modality: PSMA PET/CT | tracer: [68Ga]Ga-PSMA-11 | view: axial | PET matrix: 168×168
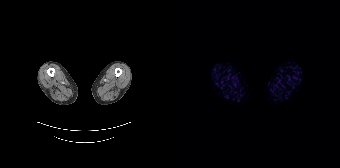
This slice has no annotated PSMA-avid lesion.